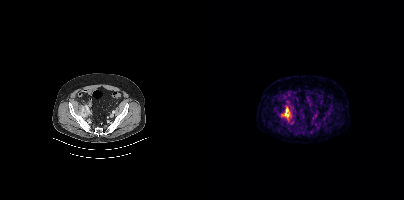
{"image_size":[404,200],"boxes_on":"pet_panel","coord_format":"x0,y0,x1,y1","lesion_bboxes":[[281,106,291,120]],"modality":"PSMA PET/CT","view":"axial","tracer":"18F-PSMA"}